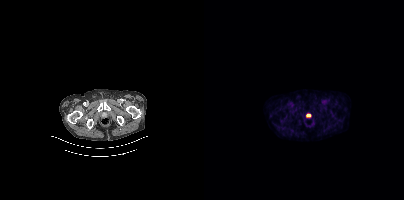
Left: CT. Right: PSMA PET, same axial level, 18F-PSMA tracer. Acquired on Siemens Biograph mCT Flow 20. PET matrix 200×200, 4.1 mm in-plane voxel size. Coordinates are pixels of the whole 404×200 image, on the PET (right) panel. Small PSMA-avid focus (2 to 4 PET voxels across) near (center x, center y): (308, 115).